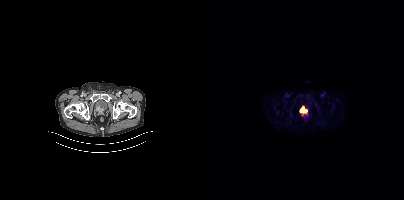
Coordinates are pixels of the whole 404×200 image, on the PET (right) panel. PSMA-avid tumor lesion bounding box (x0, y0)-(x1, y1): (300, 106)-(307, 115).